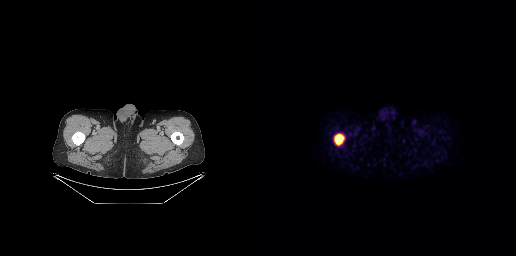
Paired axial CT (left) and PSMA PET (right), 18F tracer. Coordinates are pixels of the whole 516×256 image, on the PET (right) panel. PSMA-avid tumor lesion bounding box (x1, y1, x2, y2): x1=334 y1=133 x2=344 y2=145.